Two-panel axial: CT | PSMA PET, 18F tracer. PET matrix 200×200, 4.1 mm in-plane voxel size.
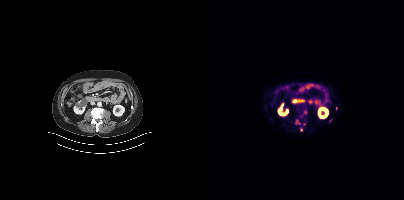
Coordinates are pixels of the whole 404×200 image, on the PET (right) panel. (showing 1 of 2 foci) Small PSMA-avid focus (2 to 4 PET voxels across) near (center x, center y): (301, 129).